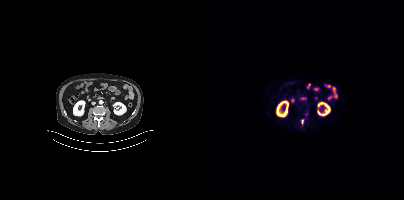
Coordinates are pixels of the whole 404×200 image, on the PET (right) panel. PSMA-avid tumor lesion bounding boxes:
| # | x0 | y0 | x1 | y1 |
|---|---|---|---|---|
| 1 | 301 | 119 | 303 | 123 |
Paired axial CT (left) and PSMA PET (right), [18F]PSMA-1007 tracer. Slice 172 of 395. PET matrix 200×200, 4.1 mm in-plane voxel size.